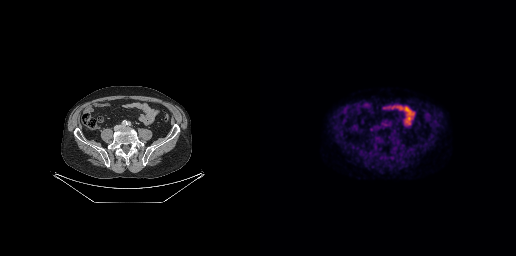
Technique: Two-panel axial: CT | PSMA PET, 18F tracer. slice position z = -610 mm. PET matrix 256×256, 2.7 mm in-plane voxel size.
Findings: Negative for PSMA-avid disease on this slice.